Technique: Left: CT. Right: PSMA PET, same axial level, [18F]PSMA-1007 tracer. acquired on Siemens Biograph mCT Flow 20. slice 155 of 423.
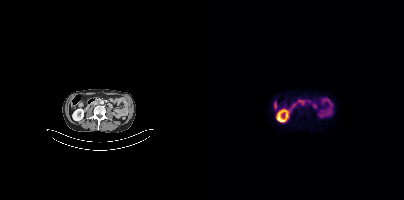
Findings: Coordinates are pixels of the whole 404×200 image, on the PET (right) panel. PSMA-avid tumor lesion bounding box (x0, y0)-(x1, y1): (300, 100)-(305, 105).